- Two-panel axial: CT | PSMA PET, 18F tracer
- acquired on Siemens Biograph mCT Flow 20
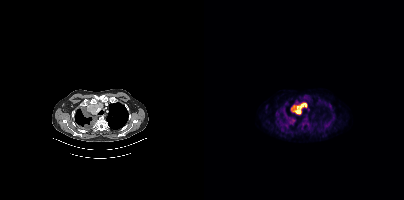
Findings: Coordinates are pixels of the whole 404×200 image, on the PET (right) panel. PSMA-avid tumor lesion bounding boxes (x0,y0,x1,y1): [291,102,306,114]; [284,111,293,124]; [304,118,307,123]. Small PSMA-avid focus (2 to 4 PET voxels across) near (center x, center y): (308, 109).